- Two-panel axial: CT | PSMA PET, 18F-PSMA tracer
- acquired on Siemens Biograph mCT Flow 20
- de-identified by setting a rectangular region to black
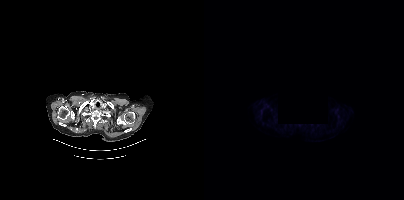
Findings: Coordinates are pixels of the whole 404×200 image, on the PET (right) panel. Small PSMA-avid focus (2 to 4 PET voxels across) near (center x, center y): (261, 111).